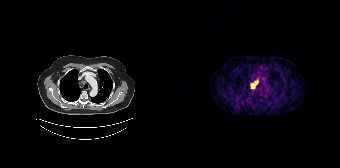
{"image_size":[340,168],"boxes_on":"pet_panel","coord_format":"x0,y0,x1,y1","lesion_bboxes":[[251,82,257,87]],"modality":"PSMA PET/CT","view":"axial","tracer":"68Ga"}